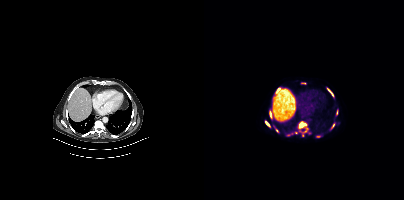
Coordinates are pixels of the whole 404×200 image, on the PET (right) panel. (showing 8 of 13 foci) PSMA-avid tumor lesion bounding boxes (x0, y0)-(x1, y1): (299, 121)-(306, 128); (265, 121)-(269, 126); (327, 88)-(333, 96); (270, 112)-(271, 117). Small PSMA-avid foci (2 to 4 PET voxels across) near (center x, center y): (278, 89); (333, 125); (277, 130); (318, 136).